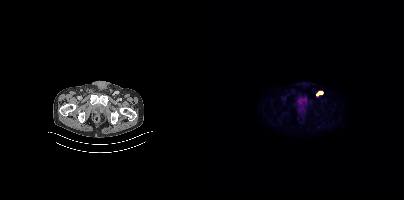
Two-panel axial: CT | PSMA PET, 18F-PSMA tracer. Acquired on Siemens Biograph mCT Flow 20. Slice position z = -1622 mm. PET matrix 200×200, 4.1 mm in-plane voxel size. Coordinates are pixels of the whole 404×200 image, on the PET (right) panel. PSMA-avid tumor lesion bounding box (x0, y0)-(x1, y1): (316, 91)-(323, 96).